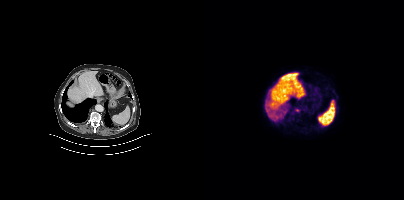
{"modality":"PSMA PET/CT","view":"axial","tracer":"[18F]PSMA-1007","image_size":[404,200],"boxes_on":"pet_panel","coord_format":"x0,y0,x1,y1","partial":true,"lesion_bboxes":[]}